Paired axial CT (left) and PSMA PET (right), 18F-PSMA tracer.
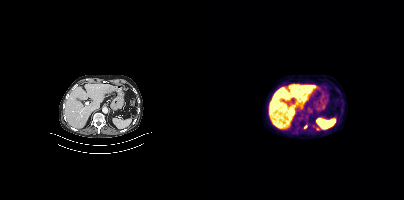
Coordinates are pixels of the whole 404×200 image, on the PET (right) panel. Small PSMA-avid foci (2 to 4 PET voxels across) near (center x, center y): (317, 129); (305, 126).